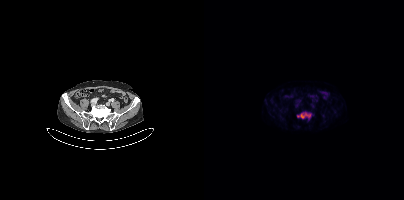
Findings: Coordinates are pixels of the whole 404×200 image, on the PET (right) panel. PSMA-avid tumor lesion bounding box (x0, y0)-(x1, y1): (297, 112)-(311, 118).
Technique: Left: CT. Right: PSMA PET, same axial level, [18F]PSMA-1007 tracer. slice 121 of 431.